modality: PSMA PET/CT | tracer: 18F-PSMA | view: axial | PET matrix: 200×200
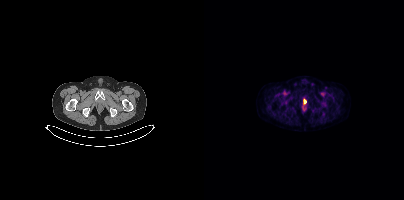
Coordinates are pixels of the whole 404×200 image, on the PET (right) panel. Small PSMA-avid focus (2 to 4 PET voxels across) near (center x, center y): (305, 101).